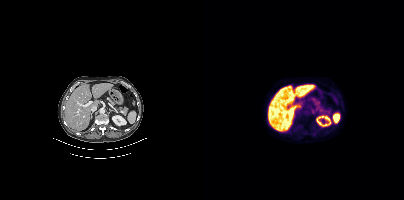
Paired axial CT (left) and PSMA PET (right), [18F]PSMA-1007 tracer. PET matrix 200×200, 4.1 mm in-plane voxel size. This slice has no annotated PSMA-avid lesion.